modality: PSMA PET/CT | tracer: 18F-PSMA | view: axial | PET matrix: 256×256
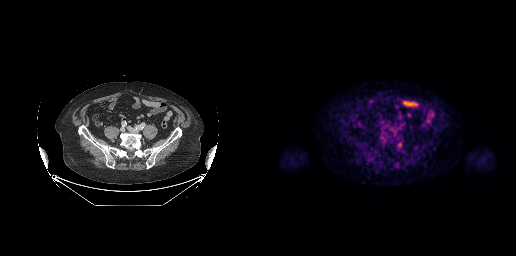
Coordinates are pixels of the whole 516×256 image, on the PET (right) panel. Small PSMA-avid focus (2 to 4 PET voxels across) near (center x, center y): (399, 144).